Paired axial CT (left) and PSMA PET (right), 68Ga tracer. Slice position z = -598 mm.
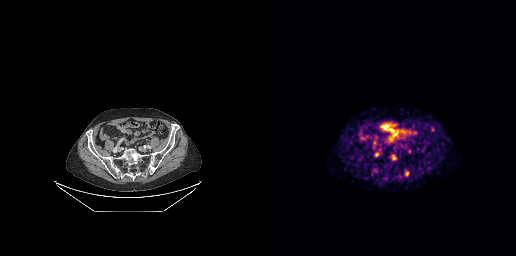
Coordinates are pixels of the whole 516×256 image, on the PET (right) panel. (showing 5 of 6 foci) PSMA-avid tumor lesion bounding box (x0, y0)-(x1, y1): (391, 154)-(396, 160). Small PSMA-avid foci (2 to 4 PET voxels across) near (center x, center y): (376, 154) / (374, 142) / (410, 150) / (375, 170).